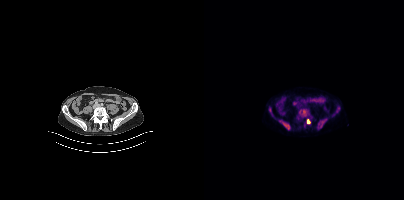
Coordinates are pixels of the whole 404×200 image, on the PET (right) panel. PSMA-avid tumor lesion bounding boxes (x1, y1, x2, y2): x1=299 y1=109 x2=309 y2=117; x1=317 y1=119 x2=326 y2=129; x1=279 y1=120 x2=290 y2=129; x1=307 y1=119 x2=310 y2=123.